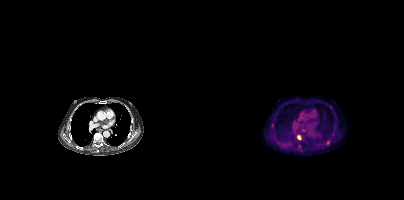
{"modality":"PSMA PET/CT","view":"axial","tracer":"18F","image_size":[404,200],"boxes_on":"pet_panel","coord_format":"x0,y0,x1,y1","lesion_bboxes":[[297,135,300,139]],"small_foci_centers":[[330,107],[328,142],[300,145],[272,125]]}